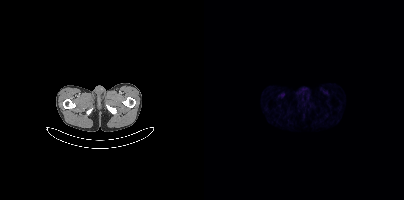
Technique: Paired axial CT (left) and PSMA PET (right), 68Ga tracer. slice position z = -1736 mm. PET matrix 200×200, 4.1 mm in-plane voxel size.
Findings: No PSMA-avid tumor lesions on this slice.